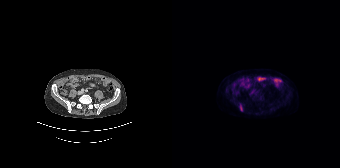
Technique: Left: CT. Right: PSMA PET, same axial level, 18F tracer. slice 44 of 165.
Findings: Coordinates are pixels of the whole 340×168 image, on the PET (right) panel. PSMA-avid tumor lesion bounding box (x0,y0,x1,y1): [240,105,242,110].